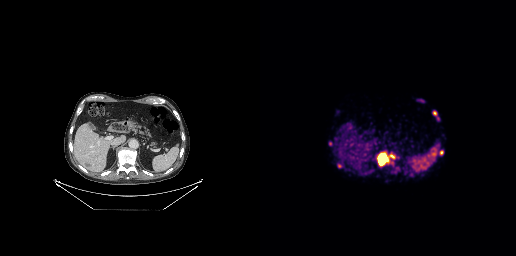
Findings: Coordinates are pixels of the whole 516×256 image, on the PET (right) panel. PSMA-avid tumor lesion bounding boxes (x0, y0)-(x1, y1): (378, 154)-(386, 164); (389, 153)-(393, 158); (440, 150)-(443, 154). Small PSMA-avid foci (2 to 4 PET voxels across) near (center x, center y): (339, 165); (434, 113).
- Paired axial CT (left) and PSMA PET (right), 68Ga tracer
- PET matrix 256×256, 2.7 mm in-plane voxel size